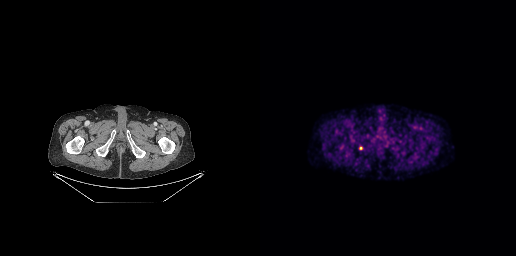
Coordinates are pixels of the whole 516×256 image, on the PET (right) panel. Small PSMA-avid focus (2 to 4 PET voxels across) near (center x, center y): (360, 147).